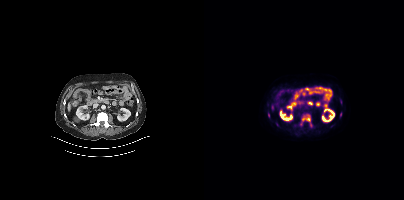
{"modality":"PSMA PET/CT","view":"axial","tracer":"18F","image_size":[404,200],"boxes_on":"pet_panel","coord_format":"x0,y0,x1,y1","partial":true,"lesion_bboxes":[[302,114,310,121],[340,112,341,116]],"small_foci_centers":[[268,115]]}